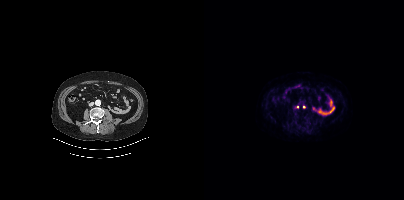
{"modality":"PSMA PET/CT","view":"axial","tracer":"18F","image_size":[404,200],"boxes_on":"pet_panel","coord_format":"x0,y0,x1,y1","partial":true,"lesion_bboxes":[],"small_foci_centers":[[304,106]]}